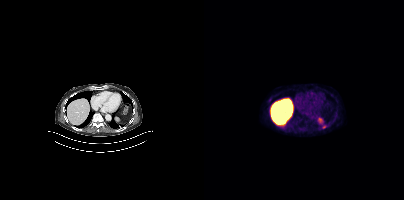
Coordinates are pixels of the whole 404×200 image, on the PET (right) panel. PSMA-avid tumor lesion bounding boxes:
| # | x0 | y0 | x1 | y1 |
|---|---|---|---|---|
| 1 | 322 | 125 | 326 | 128 |
Two-panel axial: CT | PSMA PET, [18F]PSMA-1007 tracer. Acquired on Siemens Biograph mCT Flow 20. Slice 254 of 389.